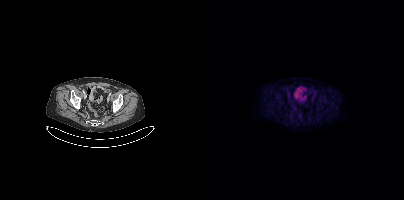
Negative for PSMA-avid disease on this slice. Left: CT. Right: PSMA PET, same axial level, [18F]PSMA-1007 tracer. Acquired on Siemens Biograph mCT Flow 20. Slice 72 of 381.